Left: CT. Right: PSMA PET, same axial level, 18F tracer. Acquired on Siemens Biograph mCT Flow 20. PET matrix 200×200, 4.1 mm in-plane voxel size.
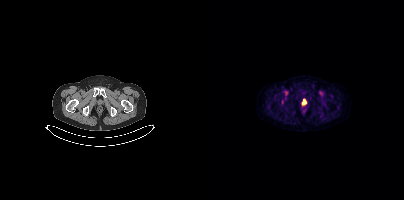
Coordinates are pixels of the whole 404×200 image, on the PET (right) panel. PSMA-avid tumor lesion bounding box (x0, y0)-(x1, y1): (302, 99)-(306, 104).